Left: CT. Right: PSMA PET, same axial level, 18F-PSMA tracer. Facial anatomy redacted by setting a rectangular region of the head to black.
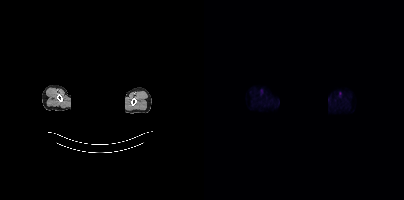
This slice has no annotated PSMA-avid lesion.